Technique: Two-panel axial: CT | PSMA PET, [18F]PSMA-1007 tracer. slice position z = -389 mm. PET matrix 200×200, 4.1 mm in-plane voxel size.
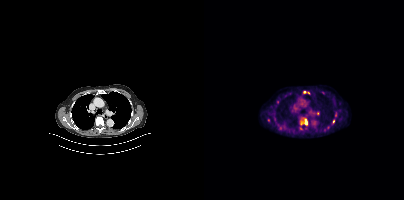
Findings: Coordinates are pixels of the whole 404×200 image, on the PET (right) panel. (showing 4 of 6 foci) PSMA-avid tumor lesion bounding box (x0, y0)-(x1, y1): (301, 118)-(307, 125). Small PSMA-avid foci (2 to 4 PET voxels across) near (center x, center y): (304, 92) / (333, 121) / (308, 92).